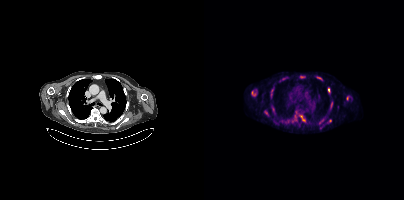
modality: PSMA PET/CT | tracer: 18F | view: axial | PET matrix: 200×200
Coordinates are pixels of the whole 404×200 image, on the PET (right) panel. (showing 13 of 15 foci) PSMA-avid tumor lesion bounding boxes (x1, y1, x2, y2): x1=300 y1=115 x2=305 y2=121 | x1=264 y1=110 x2=268 y2=114 | x1=316 y1=76 x2=322 y2=80 | x1=328 y1=88 x2=329 y2=92 | x1=346 y1=96 x2=348 y2=100 | x1=331 y1=102 x2=332 y2=107. Small PSMA-avid foci (2 to 4 PET voxels across) near (center x, center y): (330, 120) | (285, 77) | (321, 120) | (271, 96) | (302, 76) | (271, 106) | (272, 89).